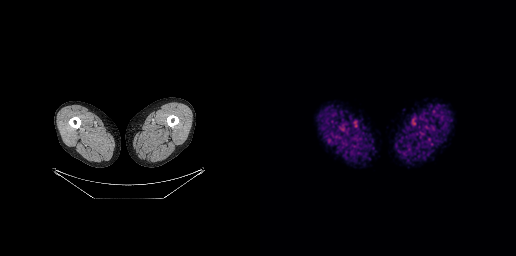
{"modality":"PSMA PET/CT","view":"axial","tracer":"18F-PSMA","image_size":[516,256],"boxes_on":"pet_panel","coord_format":"x0,y0,x1,y1","psma_avid_lesions":false}